Technique: Left: CT. Right: PSMA PET, same axial level, [18F]PSMA-1007 tracer. slice position z = -1051 mm.
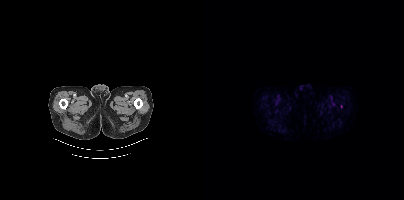
Findings: Only PSMA-avid lesion pieces thinner than 2 PET voxels on this slice (not listed).